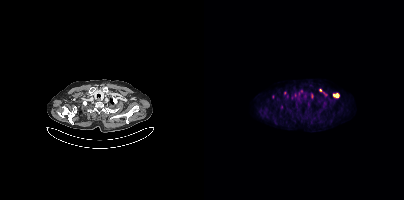
Technique: Paired axial CT (left) and PSMA PET (right), 18F tracer. acquired on Siemens Biograph mCT Flow 20. PET matrix 200×200, 4.1 mm in-plane voxel size.
Findings: Coordinates are pixels of the whole 404×200 image, on the PET (right) panel. (showing 6 of 9 foci) PSMA-avid tumor lesion bounding boxes (x1, y1, x2, y2): x1=333 y1=93 x2=339 y2=97 / x1=311 y1=94 x2=313 y2=98. Small PSMA-avid foci (2 to 4 PET voxels across) near (center x, center y): (272, 96) / (320, 90) / (298, 98) / (325, 94).